A rectangular block over the head has been blanked out for de-identification.
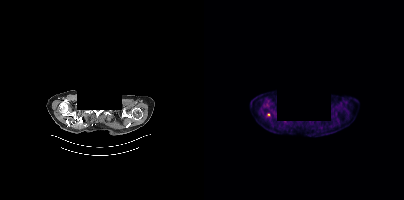
Coordinates are pixels of the whole 404×200 image, on the PET (right) panel. Small PSMA-avid focus (2 to 4 PET voxels across) near (center x, center y): (268, 114).